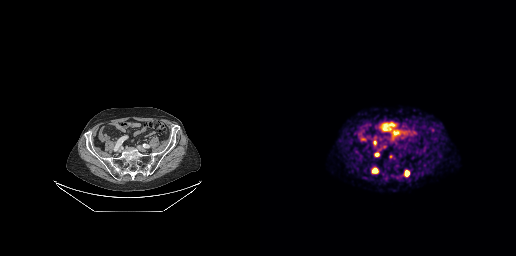
Technique: Left: CT. Right: PSMA PET, same axial level, [68Ga]Ga-PSMA-11 tracer. acquired on GE Discovery 690.
Findings: Coordinates are pixels of the whole 516×256 image, on the PET (right) panel. PSMA-avid tumor lesion bounding boxes (x0, y0)-(x1, y1): (374, 152)-(379, 156) | (373, 169)-(379, 172) | (373, 140)-(376, 145) | (405, 171)-(408, 175). Small PSMA-avid focus (2 to 4 PET voxels across) near (center x, center y): (391, 156).